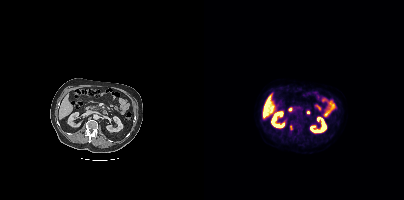
Coordinates are pixels of the whole 404×200 image, on the PET (right) panel. PSMA-avid tumor lesion bounding box (x1, y1, x2, y2): x1=290 y1=125 x2=292 y2=129.